modality: PSMA PET/CT | tracer: 18F-PSMA | view: axial
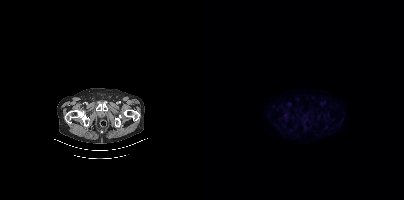
Negative for PSMA-avid disease on this slice.